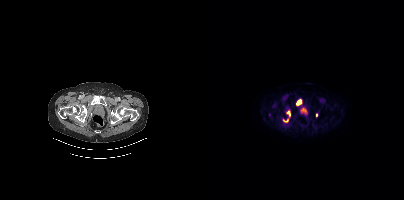
Paired axial CT (left) and PSMA PET (right), [18F]PSMA-1007 tracer. Acquired on Siemens Biograph mCT Flow 20. Slice position z = -1510 mm. PET matrix 200×200, 4.1 mm in-plane voxel size.
Coordinates are pixels of the whole 404×200 image, on the PET (right) panel. PSMA-avid tumor lesion bounding boxes (partial; 1 more focus not listed):
| # | x0 | y0 | x1 | y1 |
|---|---|---|---|---|
| 1 | 296 | 100 | 301 | 105 |
Small PSMA-avid foci (2 to 4 PET voxels across) near (center x, center y): (288, 112); (316, 114); (284, 120).